Two-panel axial: CT | PSMA PET, 18F tracer.
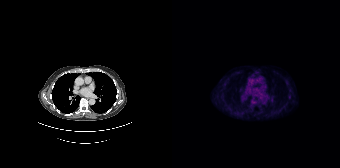
Only PSMA-avid lesion pieces thinner than 2 PET voxels on this slice (not listed).